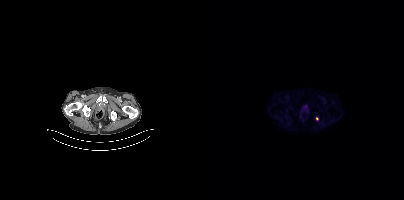
Left: CT. Right: PSMA PET, same axial level, [18F]PSMA-1007 tracer. Acquired on Siemens Biograph mCT Flow 20. PET matrix 200×200, 4.1 mm in-plane voxel size. Coordinates are pixels of the whole 404×200 image, on the PET (right) panel. Small PSMA-avid focus (2 to 4 PET voxels across) near (center x, center y): (317, 118).